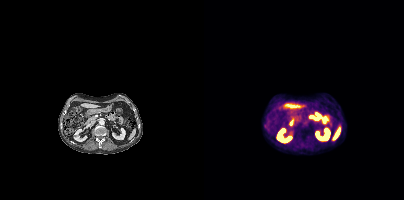
{"modality":"PSMA PET/CT","view":"axial","tracer":"[18F]PSMA-1007","image_size":[404,200],"boxes_on":"pet_panel","coord_format":"x0,y0,x1,y1","psma_avid_lesions":false}